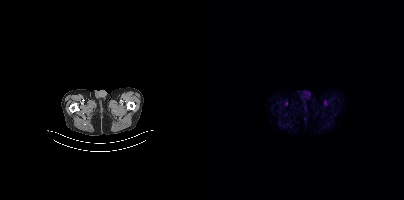
This slice has no annotated PSMA-avid lesion. Two-panel axial: CT | PSMA PET, 18F tracer. Acquired on Siemens Biograph mCT Flow 20. Slice position z = -1056 mm.